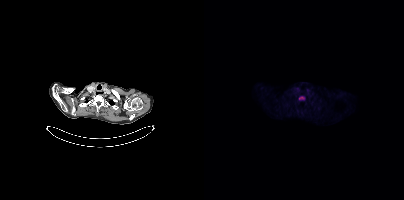
Coordinates are pixels of the whole 404×200 image, on the PET (right) panel. PSMA-avid tumor lesion bounding boxes:
| # | x0 | y0 | x1 | y1 |
|---|---|---|---|---|
| 1 | 299 | 97 | 304 | 99 |
Paired axial CT (left) and PSMA PET (right), [18F]PSMA-1007 tracer. Slice position z = -924 mm.